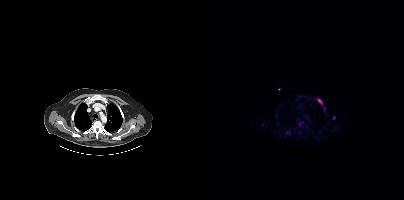
Coordinates are pixels of the whole 404×200 image, on the PET (right) panel. PSMA-avid tumor lesion bounding box (x0,y0,x1,y1): [318,99,322,103]. Small PSMA-avid foci (2 to 4 PET voxels across) near (center x, center y): (324, 108); (333, 117).